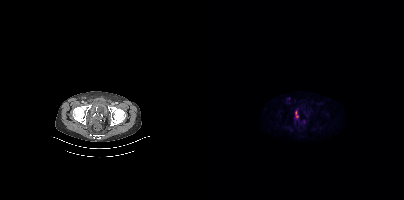
{"modality":"PSMA PET/CT","view":"axial","tracer":"18F-PSMA","image_size":[404,200],"boxes_on":"pet_panel","coord_format":"x0,y0,x1,y1","partial":true,"lesion_bboxes":[[295,111,298,117]],"small_foci_centers":[[304,121]]}